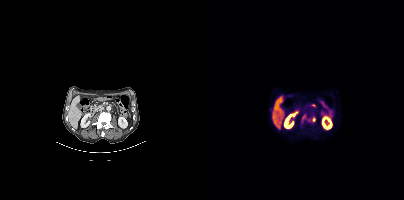
Technique: Left: CT. Right: PSMA PET, same axial level, 18F-PSMA tracer. acquired on Siemens Biograph mCT Flow 20. slice 183 of 435. PET matrix 200×200, 4.1 mm in-plane voxel size.
Findings: Coordinates are pixels of the whole 404×200 image, on the PET (right) panel. (showing 2 of 3 foci) PSMA-avid tumor lesion bounding boxes (x1, y1, x2, y2): x1=302 y1=114 x2=306 y2=122; x1=312 y1=117 x2=315 y2=121.